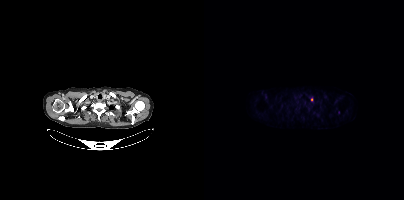
{"image_size":[404,200],"boxes_on":"pet_panel","coord_format":"x0,y0,x1,y1","lesion_bboxes":[],"small_foci_centers":[[312,99]],"modality":"PSMA PET/CT","view":"axial","tracer":"18F-PSMA"}